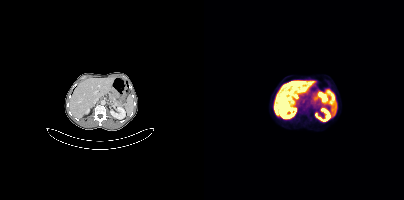
Coordinates are pixels of the whole 404×200 image, on the PET (right) panel. PSMA-avid tumor lesion bounding box (x0, y0)-(x1, y1): (300, 106)-(306, 113).